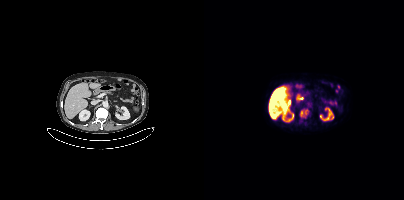
{"modality":"PSMA PET/CT","view":"axial","tracer":"[18F]PSMA-1007","image_size":[404,200],"boxes_on":"pet_panel","coord_format":"x0,y0,x1,y1","lesion_bboxes":[[300,109,308,117]]}